- Two-panel axial: CT | PSMA PET, 68Ga-PSMA tracer
- slice 146 of 195
- PET matrix 168×168, 4.1 mm in-plane voxel size
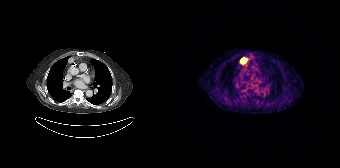
Findings: Coordinates are pixels of the whole 340×168 image, on the PET (right) panel. PSMA-avid tumor lesion bounding box (x0,y0,x1,y1): [241,58,246,63].